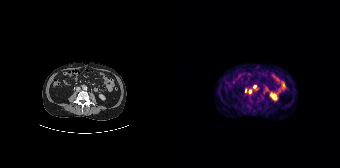
Technique: Left: CT. Right: PSMA PET, same axial level, 68Ga-PSMA tracer. slice 76 of 195.
Findings: Coordinates are pixels of the whole 340×168 image, on the PET (right) panel. Small PSMA-avid foci (2 to 4 PET voxels across) near (center x, center y): (254, 86); (250, 91); (245, 90).